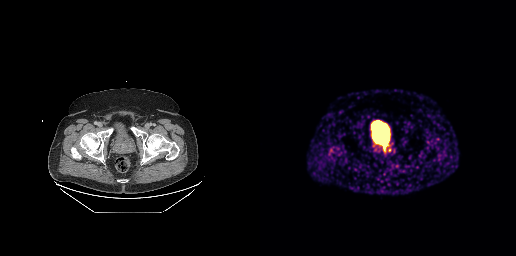
Findings: Coordinates are pixels of the whole 516×256 image, on the PET (right) panel. PSMA-avid tumor lesion bounding box (x0, y0)-(x1, y1): (374, 134)-(389, 153).
Technique: Two-panel axial: CT | PSMA PET, 68Ga-PSMA tracer. acquired on GE Discovery 690. PET matrix 256×256, 2.7 mm in-plane voxel size.